Two-panel axial: CT | PSMA PET, 18F tracer.
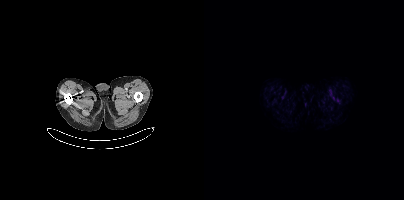
Negative for PSMA-avid disease on this slice.